Technique: Two-panel axial: CT | PSMA PET, 18F-PSMA tracer. acquired on Siemens Biograph mCT Flow 20. slice 291 of 417. PET matrix 200×200, 4.1 mm in-plane voxel size.
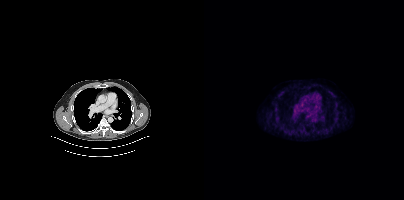
Findings: No PSMA-avid tumor lesions on this slice.